modality: PSMA PET/CT | tracer: [18F]PSMA-1007 | view: axial
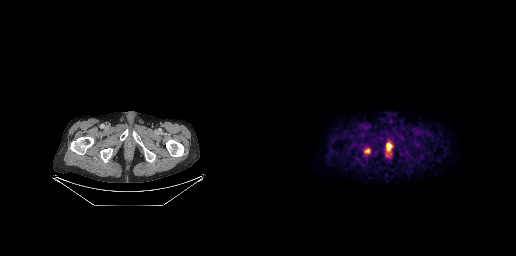
Coordinates are pixels of the whole 516×256 image, on the PET (right) panel. PSMA-avid tumor lesion bounding box (x1, y1, x2, y2): x1=364 y1=148 x2=370 y2=153. Small PSMA-avid focus (2 to 4 PET voxels across) near (center x, center y): (388, 145).